Technique: Two-panel axial: CT | PSMA PET, [68Ga]Ga-PSMA-11 tracer. slice 207 of 263. PET matrix 256×256, 2.7 mm in-plane voxel size.
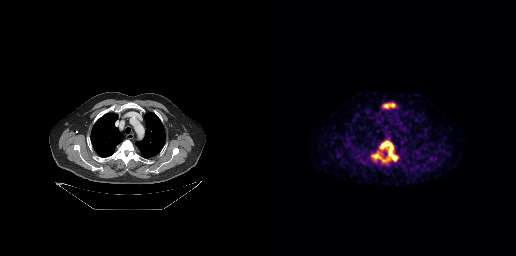
Findings: Coordinates are pixels of the whole 516×256 image, on the PET (right) panel. PSMA-avid tumor lesion bounding boxes (x0,y0,x1,y1): [371,140,398,163]; [383,103,395,108].